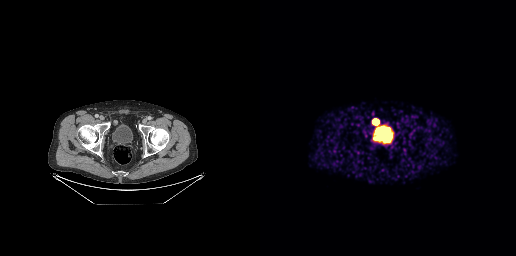
Left: CT. Right: PSMA PET, same axial level, 68Ga tracer. Acquired on GE Discovery 690. Slice position z = -910 mm.
Coordinates are pixels of the whole 516×256 image, on the PET (right) panel. PSMA-avid tumor lesion bounding boxes:
| # | x0 | y0 | x1 | y1 |
|---|---|---|---|---|
| 1 | 373 | 119 | 378 | 124 |